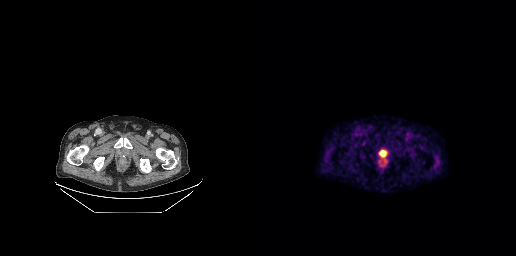
{"modality":"PSMA PET/CT","view":"axial","tracer":"[68Ga]Ga-PSMA-11","image_size":[516,256],"boxes_on":"pet_panel","coord_format":"x0,y0,x1,y1","psma_avid_lesions":false}